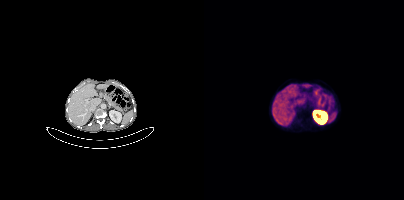
No PSMA-avid tumor lesions on this slice.
modality: PSMA PET/CT | tracer: 68Ga-PSMA | view: axial